- Paired axial CT (left) and PSMA PET (right), [18F]PSMA-1007 tracer
- slice position z = -1462 mm
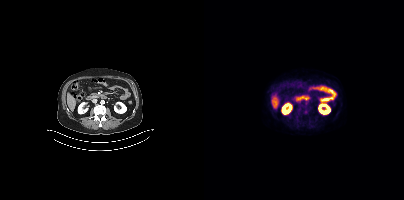
Findings: Coordinates are pixels of the whole 404×200 image, on the PET (right) panel. Small PSMA-avid focus (2 to 4 PET voxels across) near (center x, center y): (305, 111).